- Two-panel axial: CT | PSMA PET, 68Ga tracer
- acquired on GE Discovery 690
- slice 240 of 263
- PET matrix 256×256, 2.7 mm in-plane voxel size
- the head region is masked for de-identification
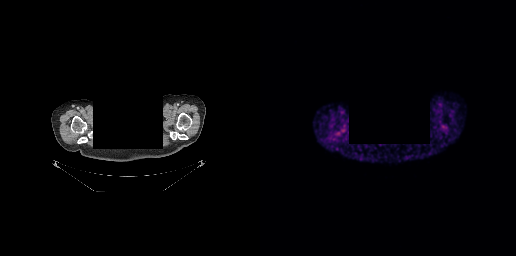
Findings: Negative for PSMA-avid disease on this slice.